Two-panel axial: CT | PSMA PET, 68Ga-PSMA tracer. Acquired on Siemens Biograph 64-4R TruePoint. PET matrix 168×168, 4.1 mm in-plane voxel size.
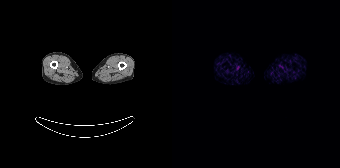
Negative for PSMA-avid disease on this slice.